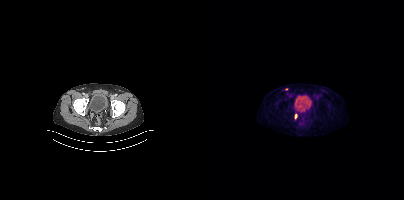
Findings: Coordinates are pixels of the whole 404×200 image, on the PET (right) panel. PSMA-avid tumor lesion bounding box (x0, y0)-(x1, y1): (295, 114)-(297, 118). Small PSMA-avid focus (2 to 4 PET voxels across) near (center x, center y): (286, 89).
- Two-panel axial: CT | PSMA PET, 18F-PSMA tracer